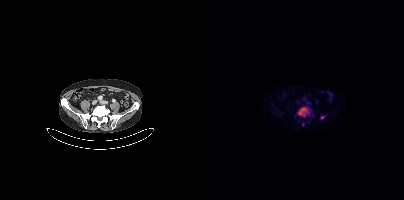
Coordinates are pixels of the whole 404×200 image, on the PET (right) panel. PSMA-avid tumor lesion bounding boxes (x1, y1, x2, y2): x1=297 y1=106 x2=310 y2=116; x1=320 y1=116 x2=324 y2=119. Small PSMA-avid focus (2 to 4 PET voxels across) near (center x, center y): (302, 124).